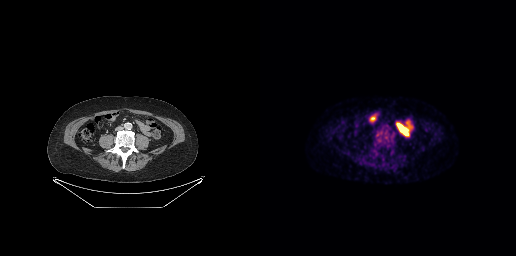
{"image_size":[516,256],"boxes_on":"pet_panel","coord_format":"x0,y0,x1,y1","psma_avid_lesions":false,"modality":"PSMA PET/CT","view":"axial","tracer":"18F"}